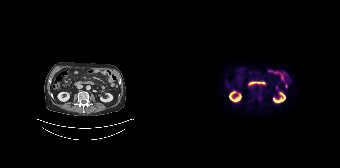
{"image_size":[340,168],"boxes_on":"pet_panel","coord_format":"x0,y0,x1,y1","psma_avid_lesions":false,"modality":"PSMA PET/CT","view":"axial","tracer":"18F-PSMA"}